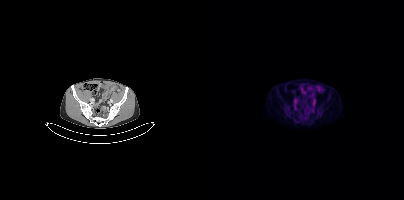
Technique: Left: CT. Right: PSMA PET, same axial level, 18F tracer. PET matrix 200×200, 4.1 mm in-plane voxel size.
Findings: Coordinates are pixels of the whole 404×200 image, on the PET (right) panel. Small PSMA-avid focus (2 to 4 PET voxels across) near (center x, center y): (287, 112).